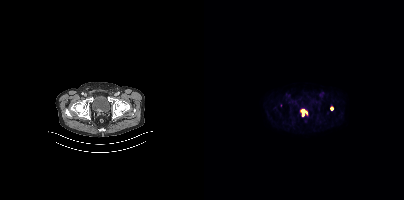
{"modality":"PSMA PET/CT","view":"axial","tracer":"[18F]PSMA-1007","image_size":[404,200],"boxes_on":"pet_panel","coord_format":"x0,y0,x1,y1","partial":true,"lesion_bboxes":[[305,111,308,115]],"small_foci_centers":[[331,107]]}